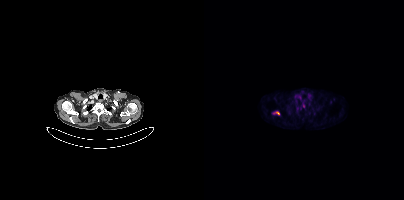
Left: CT. Right: PSMA PET, same axial level, [18F]PSMA-1007 tracer.
Coordinates are pixels of the whole 404×200 image, on the PET (right) panel. PSMA-avid tumor lesion bounding boxes:
| # | x0 | y0 | x1 | y1 |
|---|---|---|---|---|
| 1 | 273 | 111 | 279 | 114 |
Small PSMA-avid focus (2 to 4 PET voxels across) near (center x, center y): (303, 105).